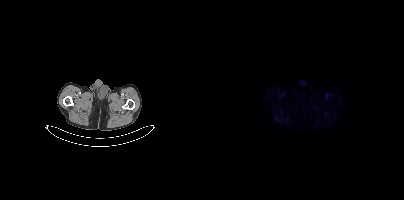
Left: CT. Right: PSMA PET, same axial level, 18F-PSMA tracer. Acquired on Siemens Biograph mCT Flow 20. PET matrix 200×200, 4.1 mm in-plane voxel size. No PSMA-avid tumor lesions on this slice.